modality: PSMA PET/CT | tracer: 18F | view: axial
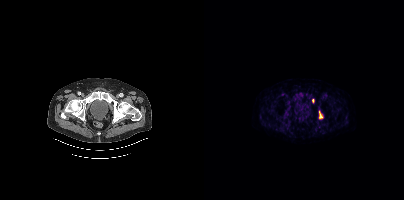
Coordinates are pixels of the whole 404×200 image, on the PET (right) panel. PSMA-avid tumor lesion bounding box (x0,y0,x1,y1): [319,110,323,118]. Small PSMA-avid focus (2 to 4 PET voxels across) near (center x, center y): (313, 100).